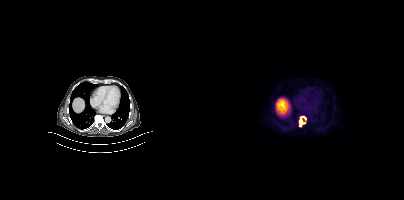
Paired axial CT (left) and PSMA PET (right), [18F]PSMA-1007 tracer. Acquired on Siemens Biograph mCT Flow 20.
Coordinates are pixels of the whole 404×200 image, on the PET (right) panel. PSMA-avid tumor lesion bounding boxes:
| # | x0 | y0 | x1 | y1 |
|---|---|---|---|---|
| 1 | 299 | 116 | 306 | 127 |